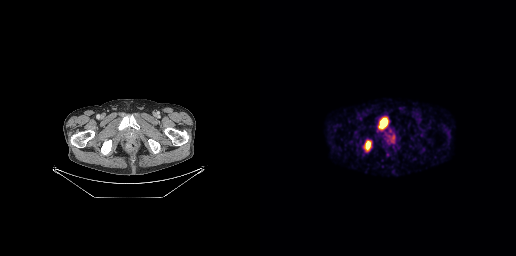
Technique: Two-panel axial: CT | PSMA PET, 68Ga-PSMA tracer. acquired on GE Discovery 690. slice 53 of 263.
Findings: Coordinates are pixels of the whole 516×256 image, on the PET (right) panel. (showing 3 of 5 foci) PSMA-avid tumor lesion bounding boxes (x0,y0,x1,y1): [378,118,388,129] [364,141,371,151] [390,135,394,140].